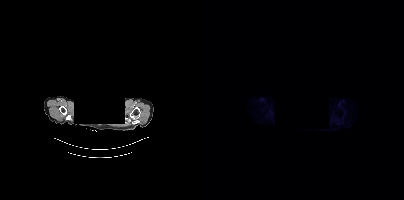
Left: CT. Right: PSMA PET, same axial level, 18F-PSMA tracer. The face region was removed for patient privacy by blanking a rectangle over the head. This slice has no annotated PSMA-avid lesion.